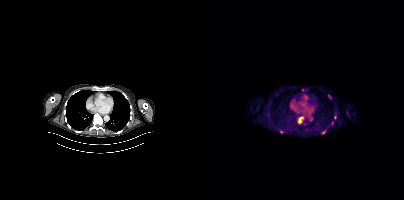
Findings: Coordinates are pixels of the whole 404×200 image, on the PET (right) panel. (showing 4 of 7 foci) PSMA-avid tumor lesion bounding boxes (x0,y0,x1,y1): [328,95,331,99] [321,130,325,133]. Small PSMA-avid foci (2 to 4 PET voxels across) near (center x, center y): (281, 131) (299, 121).
- Two-panel axial: CT | PSMA PET, 18F tracer
- slice 256 of 421
- PET matrix 200×200, 4.1 mm in-plane voxel size